Technique: Paired axial CT (left) and PSMA PET (right), [18F]PSMA-1007 tracer. slice 169 of 401. PET matrix 200×200, 4.1 mm in-plane voxel size.
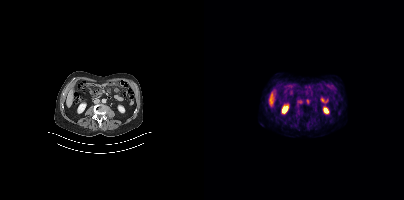
Findings: No tumor lesions annotated on this slice.